- a rectangle over the head was blacked out to remove identifiable facial features
- Two-panel axial: CT | PSMA PET, 18F tracer
- slice 443 of 466
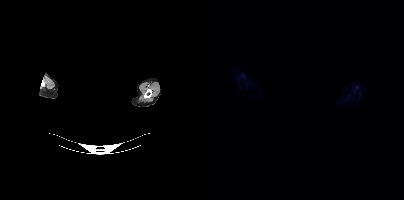
Findings: This slice has no annotated PSMA-avid lesion.